Paired axial CT (left) and PSMA PET (right), 68Ga-PSMA tracer. Slice 79 of 165.
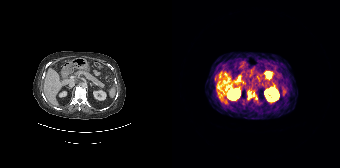
Coordinates are pixels of the whole 340×168 image, on the PET (right) panel. PSMA-avid tumor lesion bounding boxes:
| # | x0 | y0 | x1 | y1 |
|---|---|---|---|---|
| 1 | 248 | 91 | 251 | 99 |
| 2 | 253 | 92 | 254 | 96 |
Small PSMA-avid foci (2 to 4 PET voxels across) near (center x, center y): (215, 78); (256, 97).